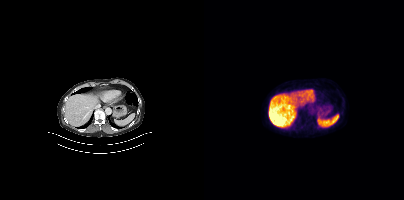
Negative for PSMA-avid disease on this slice. Two-panel axial: CT | PSMA PET, [18F]PSMA-1007 tracer. Acquired on Siemens Biograph mCT Flow 20. Slice position z = -1137 mm. PET matrix 200×200, 4.1 mm in-plane voxel size.